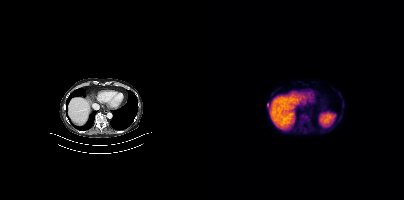
{"modality":"PSMA PET/CT","view":"axial","tracer":"18F","image_size":[404,200],"boxes_on":"pet_panel","coord_format":"x0,y0,x1,y1","lesion_bboxes":[[300,113,309,122]],"small_foci_centers":[[267,104]]}